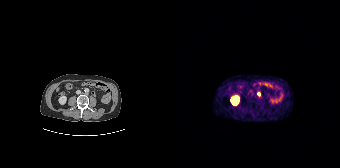
Coordinates are pixels of the whole 340×168 image, on the PET (right) panel. Small PSMA-avid focus (2 to 4 PET voxels across) near (center x, center y): (258, 93).